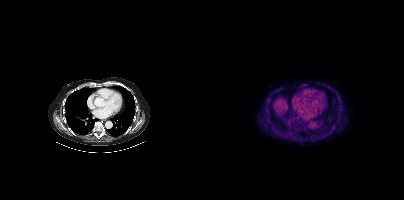
{"modality":"PSMA PET/CT","view":"axial","tracer":"[18F]PSMA-1007","image_size":[404,200],"boxes_on":"pet_panel","coord_format":"x0,y0,x1,y1","psma_avid_lesions":false}